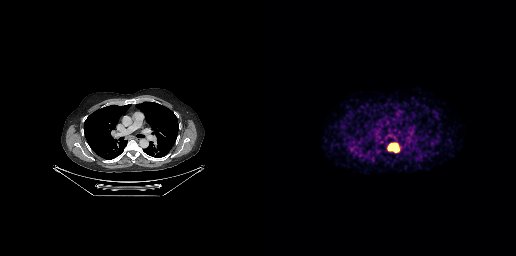
Findings: Coordinates are pixels of the whole 516×256 image, on the PET (right) panel. PSMA-avid tumor lesion bounding box (x0, y0)-(x1, y1): (387, 142)-(399, 152).
- Paired axial CT (left) and PSMA PET (right), 68Ga-PSMA tracer
- acquired on GE Discovery 690
- PET matrix 256×256, 2.7 mm in-plane voxel size